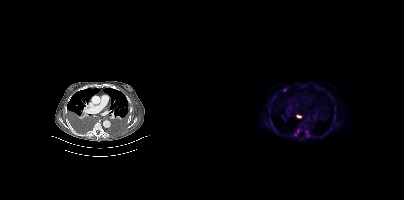
{"modality":"PSMA PET/CT","view":"axial","tracer":"[18F]PSMA-1007","image_size":[404,200],"boxes_on":"pet_panel","coord_format":"x0,y0,x1,y1","partial":true,"lesion_bboxes":[[294,127,301,136],[305,130,309,137]],"small_foci_centers":[[284,90],[298,116]]}